modality: PSMA PET/CT | tracer: 18F-PSMA | view: axial | PET matrix: 200×200
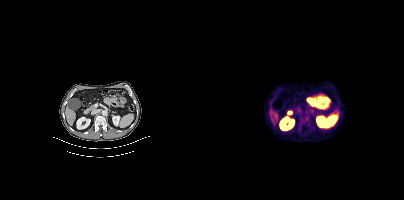
Coordinates are pixels of the whole 404×200 image, on the PET (right) panel. PSMA-avid tumor lesion bounding box (x1, y1, x2, y2): x1=299 y1=115 x2=310 y2=126.